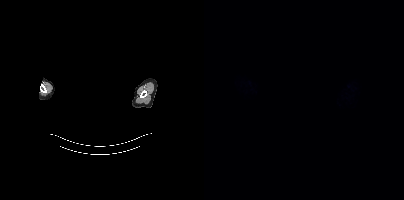
Findings: No PSMA-avid tumor lesions on this slice.
- a rectangular block over the head has been blanked out for de-identification
- Paired axial CT (left) and PSMA PET (right), 18F-PSMA tracer
- acquired on Siemens Biograph mCT Flow 20